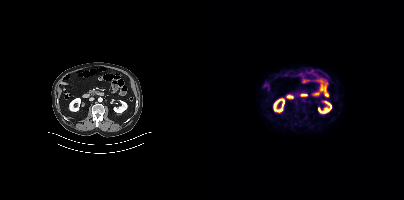
{"modality":"PSMA PET/CT","view":"axial","tracer":"[18F]PSMA-1007","image_size":[404,200],"boxes_on":"pet_panel","coord_format":"x0,y0,x1,y1","psma_avid_lesions":false}